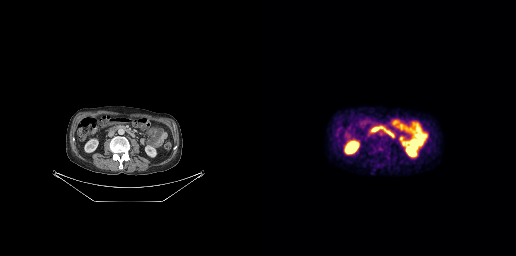
Negative for PSMA-avid disease on this slice.
modality: PSMA PET/CT | tracer: 18F | view: axial | PET matrix: 256×256